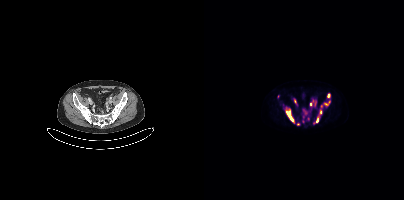
Technique: Two-panel axial: CT | PSMA PET, 18F tracer. PET matrix 200×200, 4.1 mm in-plane voxel size.
Findings: Coordinates are pixels of the whole 404×200 image, on the PET (right) panel. (showing 9 of 13 foci) PSMA-avid tumor lesion bounding boxes (x0,y0,x1,y1): [286,110,294,123] [310,100,316,105] [294,99,296,103] [324,103,328,105]. Small PSMA-avid foci (2 to 4 PET voxels across) near (center x, center y): (328, 95) (317, 120) (298, 124) (320, 111) (308, 118).